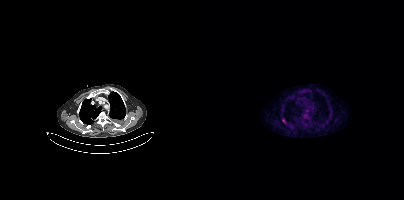
Coordinates are pixels of the whole 404×200 image, on the PET (right) panel. PSMA-avid tumor lesion bounding box (x1, y1, x2, y2): x1=282 y1=119 x2=286 y2=123.